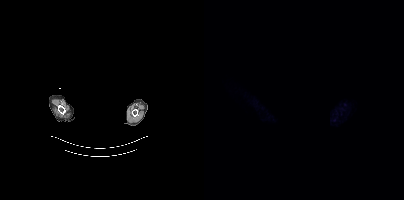
{"modality":"PSMA PET/CT","view":"axial","tracer":"[18F]PSMA-1007","image_size":[404,200],"boxes_on":"pet_panel","coord_format":"x0,y0,x1,y1","psma_avid_lesions":false,"deidentification":"head region blanked (face removed)"}